- Paired axial CT (left) and PSMA PET (right), 18F-PSMA tracer
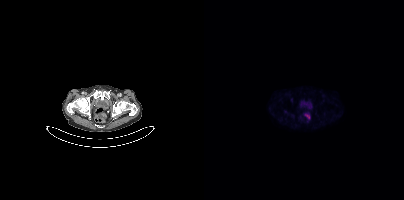
Findings: No PSMA-avid tumor lesions on this slice.